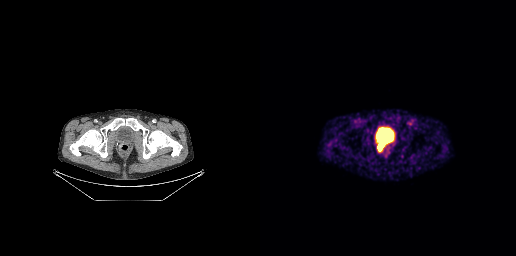
- Paired axial CT (left) and PSMA PET (right), [68Ga]Ga-PSMA-11 tracer
Findings: Coordinates are pixels of the whole 516×256 image, on the PET (right) panel. PSMA-avid tumor lesion bounding box (x0, y0)-(x1, y1): (378, 142)-(385, 148).